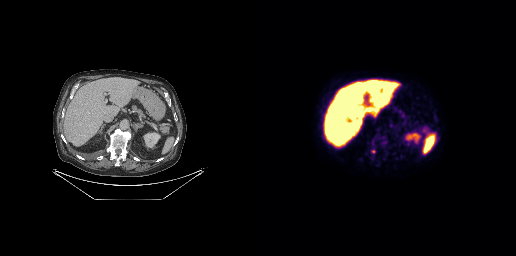
Findings: Coordinates are pixels of the whole 516×256 image, on the PET (right) panel. Small PSMA-avid focus (2 to 4 PET voxels across) near (center x, center y): (373, 151).
Technique: Left: CT. Right: PSMA PET, same axial level, 18F-PSMA tracer. PET matrix 256×256, 2.7 mm in-plane voxel size.